modality: PSMA PET/CT | tracer: 68Ga-PSMA | view: axial | PET matrix: 168×168
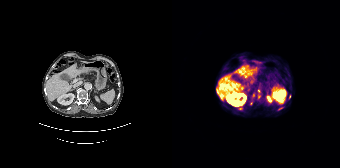
Coordinates are pixels of the whole 340×168 image, on the PET (right) panel. (showing 6 of 7 foci) PSMA-avid tumor lesion bounding box (x0,y0,x1,y1): [278,107,283,110]. Small PSMA-avid foci (2 to 4 PET voxels across) near (center x, center y): (240, 108), (259, 96), (253, 95), (251, 103), (258, 91).